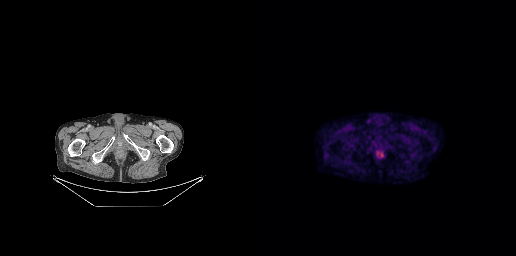
Findings: No tumor lesions annotated on this slice.
Technique: Left: CT. Right: PSMA PET, same axial level, 18F tracer. slice 56 of 263.